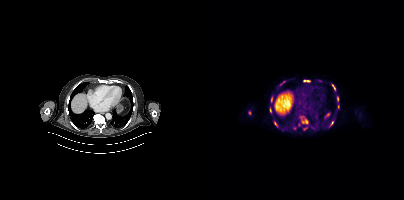
Coordinates are pixels of the whole 404×200 image, on the PET (right) panel. (showing 13 of 15 foci) PSMA-avid tumor lesion bounding boxes (x1, y1, x2, y2): x1=303 y1=80 x2=309 y2=82 | x1=332 y1=84 x2=335 y2=90 | x1=280 y1=81 x2=285 y2=84 | x1=271 y1=97 x2=272 y2=101 | x1=270 y1=108 x2=271 y2=112. Small PSMA-avid foci (2 to 4 PET voxels across) near (center x, center y): (275, 123) | (337, 98) | (320, 80) | (249, 113) | (306, 122) | (305, 128) | (338, 106) | (332, 123). Paired axial CT (left) and PSMA PET (right), 18F-PSMA tracer. Acquired on Siemens Biograph mCT Flow 20.